modality: PSMA PET/CT | tracer: 18F | view: axial | PET matrix: 200×200
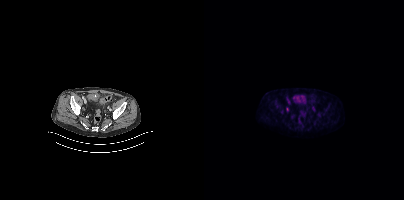
Negative for PSMA-avid disease on this slice.